Two-panel axial: CT | PSMA PET, 68Ga tracer. Slice 2 of 165. PET matrix 168×168, 4.1 mm in-plane voxel size.
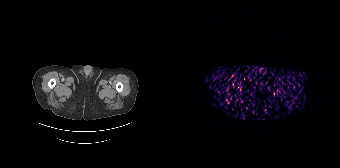
No PSMA-avid tumor lesions on this slice.